Left: CT. Right: PSMA PET, same axial level, [18F]PSMA-1007 tracer. Acquired on GE Discovery 690. Slice position z = -565 mm. PET matrix 256×256, 2.7 mm in-plane voxel size.
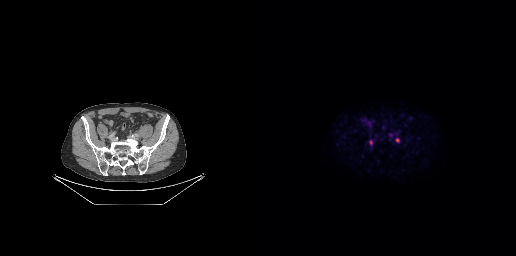
Coordinates are pixels of the whole 516×256 image, on the PET (right) panel. PSMA-avid tumor lesion bounding boxes:
| # | x0 | y0 | x1 | y1 |
|---|---|---|---|---|
| 1 | 396 | 138 | 399 | 142 |
| 2 | 370 | 140 | 372 | 144 |